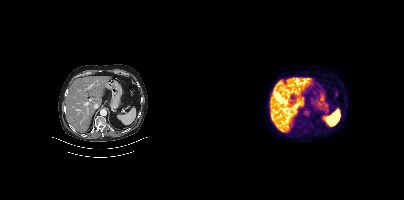
{"image_size":[404,200],"boxes_on":"pet_panel","coord_format":"x0,y0,x1,y1","psma_avid_lesions":false,"modality":"PSMA PET/CT","view":"axial","tracer":"18F"}